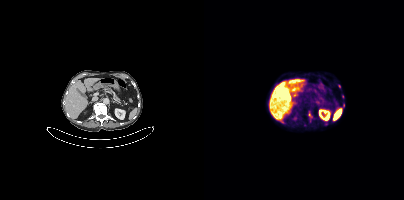
modality: PSMA PET/CT | tracer: 18F | view: axial | PET matrix: 200×200
Coordinates are pixels of the whole 404×200 image, on the PET (right) panel. (showing 1 of 2 foci) Small PSMA-avid focus (2 to 4 PET voxels across) near (center x, center y): (342, 96).